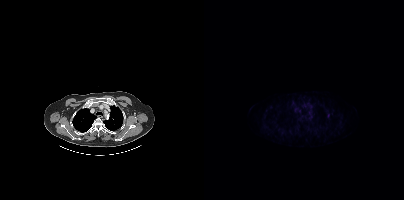
Left: CT. Right: PSMA PET, same axial level, [18F]PSMA-1007 tracer. Coordinates are pixels of the whole 404×200 image, on the PET (right) panel. Small PSMA-avid focus (2 to 4 PET voxels across) near (center x, center y): (328, 115).